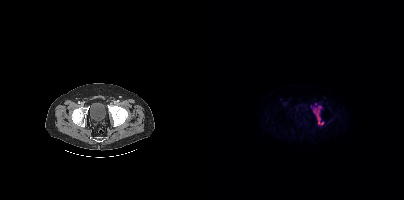
{"modality":"PSMA PET/CT","view":"axial","tracer":"18F-PSMA","image_size":[404,200],"boxes_on":"pet_panel","coord_format":"x0,y0,x1,y1","lesion_bboxes":[[314,106,323,124]]}